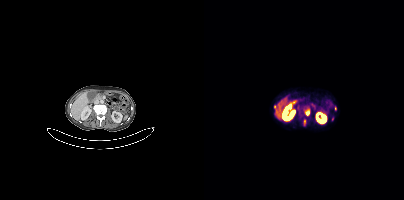
{"modality":"PSMA PET/CT","view":"axial","tracer":"68Ga-PSMA","image_size":[404,200],"boxes_on":"pet_panel","coord_format":"x0,y0,x1,y1","lesion_bboxes":[[306,111,309,116],[274,105,276,109],[304,120,305,125]],"small_foci_centers":[[335,108]]}